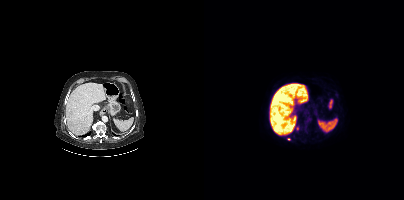
Left: CT. Right: PSMA PET, same axial level, [18F]PSMA-1007 tracer. Coordinates are pixels of the whole 404×200 image, on the PET (right) panel. (showing 1 of 2 foci) Small PSMA-avid focus (2 to 4 PET voxels across) near (center x, center y): (297, 128).